de-identification: head region blanked (face removed) | modality: PSMA PET/CT | tracer: 18F-PSMA | view: axial
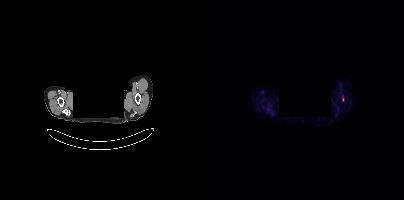
Coordinates are pixels of the whole 404×200 image, on the PET (right) panel. Small PSMA-avid focus (2 to 4 PET voxels across) near (center x, center y): (342, 99).